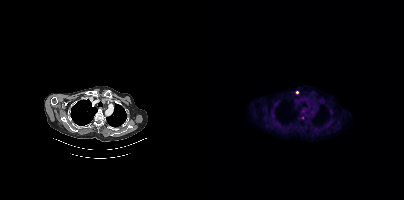
modality: PSMA PET/CT | tracer: [18F]PSMA-1007 | view: axial | PET matrix: 200×200
Coordinates are pixels of the whole 404×200 image, on the PET (right) panel. Small PSMA-avid focus (2 to 4 PET voxels across) near (center x, center y): (297, 92).